modality: PSMA PET/CT | tracer: [18F]PSMA-1007 | view: axial
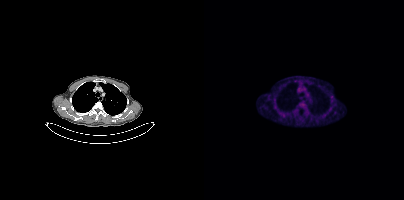
Coordinates are pixels of the whole 404×200 image, on the PET (right) panel. Small PSMA-avid focus (2 to 4 PET voxels across) near (center x, center y): (331, 97).